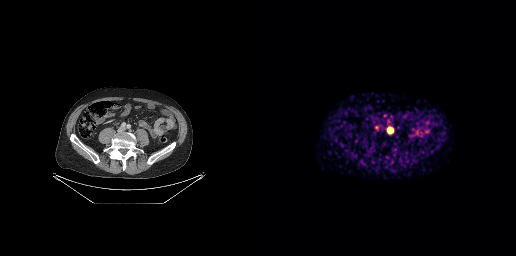
Coordinates are pixels of the whole 516×256 image, on the PET (right) panel. PSMA-avid tumor lesion bounding box (x1, y1, x2, y2): x1=388 y1=128 x2=392 y2=132. Small PSMA-avid focus (2 to 4 PET voxels across) near (center x, center y): (376, 127).